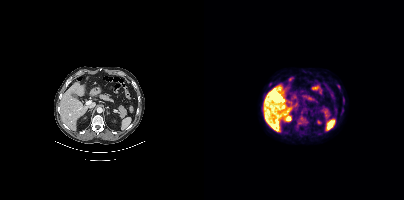
Coordinates are pixels of the whole 404×200 image, on the PET (right) panel. Small PSMA-avid focus (2 to 4 PET voxels across) near (center x, center y): (344, 106). Left: CT. Right: PSMA PET, same axial level, 18F-PSMA tracer. PET matrix 200×200, 4.1 mm in-plane voxel size.